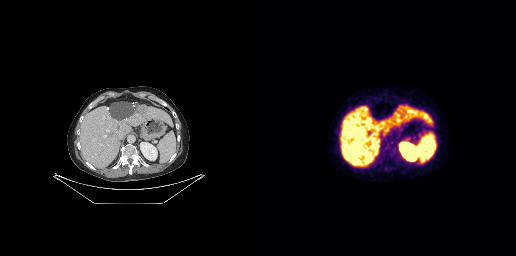
No tumor lesions annotated on this slice. Paired axial CT (left) and PSMA PET (right), 18F-PSMA tracer. Slice 152 of 263. PET matrix 256×256, 2.7 mm in-plane voxel size.